Two-panel axial: CT | PSMA PET, 18F-PSMA tracer. PET matrix 200×200, 4.1 mm in-plane voxel size.
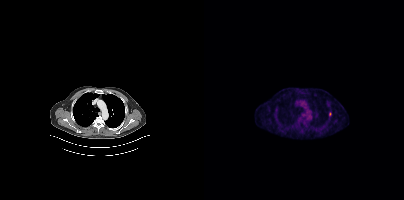
Coordinates are pixels of the whole 404×200 image, on the PET (right) panel. Small PSMA-avid focus (2 to 4 PET voxels across) near (center x, center y): (330, 113).